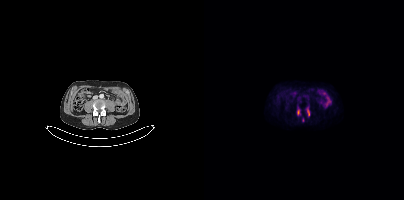
Coordinates are pixels of the whole 404×200 image, on the PET (right) panel. (showing 2 of 3 foci) PSMA-avid tumor lesion bounding boxes (x1, y1, x2, y2): x1=307 y1=109 x2=309 y2=115 | x1=297 y1=110 x2=299 y2=114.